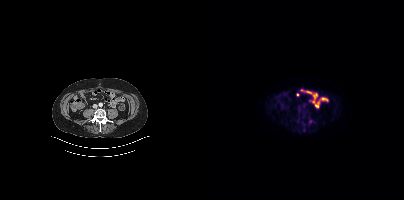
Coordinates are pixels of the whole 404×200 image, on the PET (right) panel. PSMA-avid tumor lesion bounding boxes (partial; 1 more focus not listed):
| # | x0 | y0 | x1 | y1 |
|---|---|---|---|---|
| 1 | 308 | 119 | 312 | 124 |
Paired axial CT (left) and PSMA PET (right), [18F]PSMA-1007 tracer. PET matrix 200×200, 4.1 mm in-plane voxel size.